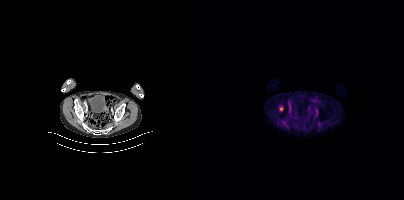
Coordinates are pixels of the whole 404×200 image, on the PET (right) panel. Small PSMA-avid focus (2 to 4 PET voxels across) near (center x, center y): (281, 109).